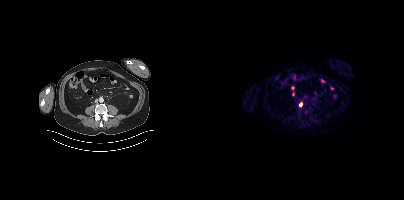
Coordinates are pixels of the whole 404×200 image, on the PET (right) panel. Small PSMA-avid focus (2 to 4 PET voxels across) near (center x, center y): (300, 104).